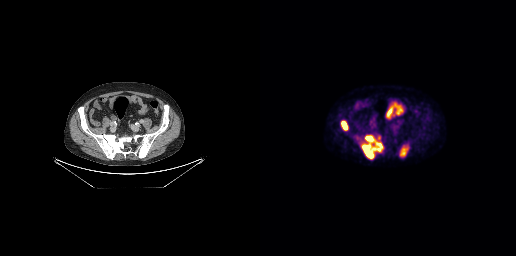
Two-panel axial: CT | PSMA PET, 18F tracer. Acquired on GE Discovery 690. Slice 94 of 263.
Coordinates are pixels of the whole 516×256 image, on the PET (right) panel. PSMA-avid tumor lesion bounding boxes:
| # | x0 | y0 | x1 | y1 |
|---|---|---|---|---|
| 1 | 361 | 135 | 383 | 159 |
| 2 | 341 | 121 | 348 | 130 |
| 3 | 400 | 147 | 407 | 156 |
Small PSMA-avid focus (2 to 4 PET voxels across) near (center x, center y): (378, 138).